- Two-panel axial: CT | PSMA PET, 18F tracer
- slice position z = -703 mm
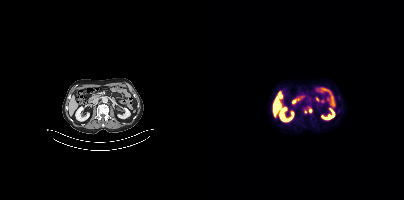
Findings: Coordinates are pixels of the whole 404×200 image, on the PET (right) panel. PSMA-avid tumor lesion bounding box (x0,y0,x1,y1): [309,108,312,112]. Small PSMA-avid focus (2 to 4 PET voxels across) near (center x, center y): (305, 111).